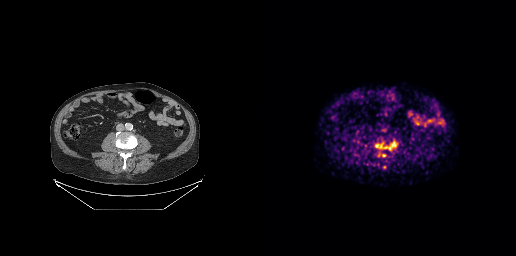
Findings: Coordinates are pixels of the whole 516×256 image, on the PET (right) panel. PSMA-avid tumor lesion bounding box (x1, y1, x2, y2): x1=375 y1=141 x2=396 y2=150. Small PSMA-avid foci (2 to 4 PET voxels across) near (center x, center y): (383, 155); (384, 167).
- Two-panel axial: CT | PSMA PET, [68Ga]Ga-PSMA-11 tracer
- acquired on GE Discovery 690
- PET matrix 256×256, 2.7 mm in-plane voxel size